- Left: CT. Right: PSMA PET, same axial level, 68Ga tracer
- acquired on Siemens Biograph 64-4R TruePoint
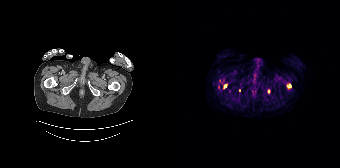
Findings: Coordinates are pixels of the whole 340×168 image, on the PET (right) panel. (showing 2 of 4 foci) Small PSMA-avid foci (2 to 4 PET voxels across) near (center x, center y): (225, 86) (268, 91).